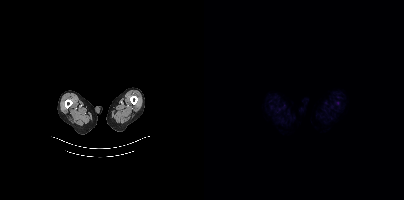
This slice has no annotated PSMA-avid lesion.